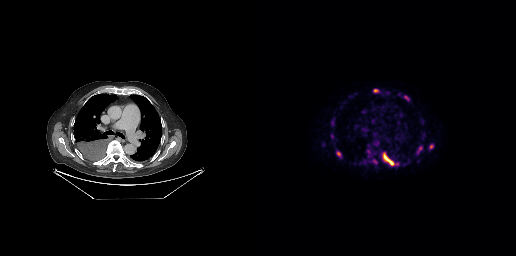
{"modality":"PSMA PET/CT","view":"axial","tracer":"18F-PSMA","image_size":[516,256],"boxes_on":"pet_panel","coord_format":"x0,y0,x1,y1","lesion_bboxes":[[382,152,394,165],[336,150,341,157],[404,95,409,100]],"small_foci_centers":[[375,90],[431,146],[420,148],[332,136],[375,161],[397,163]]}